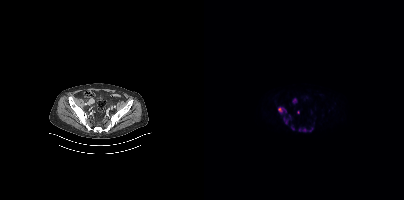
Findings: Coordinates are pixels of the whole 404×200 image, on the PET (right) panel. PSMA-avid tumor lesion bounding boxes (x0,y0,x1,y1): [299,128,307,131]; [293,98,297,103]; [278,107,282,112]; [309,126,313,131]; [287,119,288,123]. Small PSMA-avid foci (2 to 4 PET voxels across) near (center x, center y): (292, 127); (298, 112); (289, 116).
- Left: CT. Right: PSMA PET, same axial level, 18F tracer
- slice 106 of 395